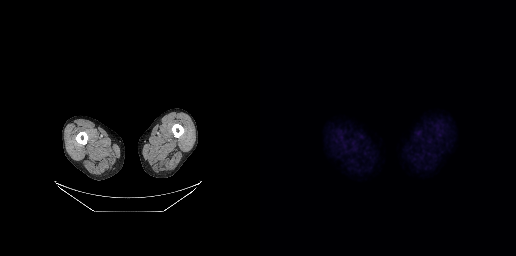
Left: CT. Right: PSMA PET, same axial level, 18F tracer. Acquired on GE Discovery 690. Slice 23 of 299. Negative for PSMA-avid disease on this slice.